Technique: Left: CT. Right: PSMA PET, same axial level, [18F]PSMA-1007 tracer. acquired on Siemens Biograph mCT Flow 20.
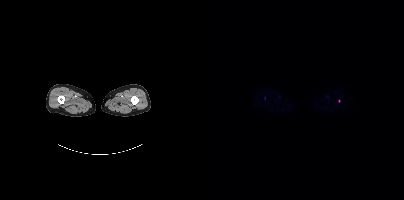
Findings: Only PSMA-avid lesion pieces thinner than 2 PET voxels on this slice (not listed).